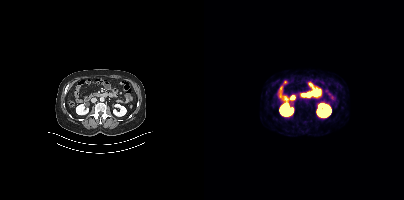
{"modality":"PSMA PET/CT","view":"axial","tracer":"[68Ga]Ga-PSMA-11","image_size":[404,200],"boxes_on":"pet_panel","coord_format":"x0,y0,x1,y1","psma_avid_lesions":false}